Left: CT. Right: PSMA PET, same axial level, 18F-PSMA tracer. Slice position z = 470 mm. PET matrix 200×200, 4.1 mm in-plane voxel size.
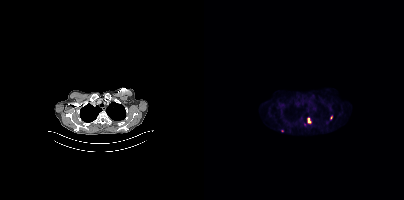
Coordinates are pixels of the whole 404×200 image, on the PET (right) panel. PSMA-avid tumor lesion bounding box (x0, y0)-(x1, y1): (308, 118)-(311, 123). Small PSMA-avid foci (2 to 4 PET voxels across) near (center x, center y): (331, 117) | (305, 124) | (301, 118) | (282, 130).